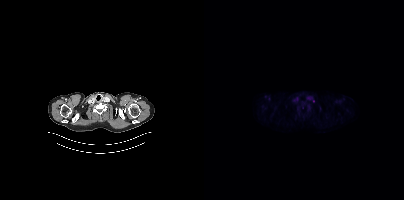
Two-panel axial: CT | PSMA PET, 18F-PSMA tracer. Slice 363 of 421. PET matrix 200×200, 4.1 mm in-plane voxel size. Negative for PSMA-avid disease on this slice.